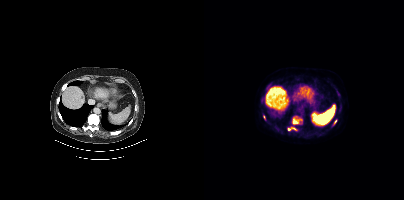
Coordinates are pixels of the whole 404×200 image, on the PET (right) panel. PSMA-avid tumor lesion bounding boxes (x0,y0,x1,y1): [292,116,302,124] [287,127,297,130] [266,85,269,89] [334,120,336,124]. Small PSMA-avid focus (2 to 4 PET voxels across) near (center x, center y): (264, 117).